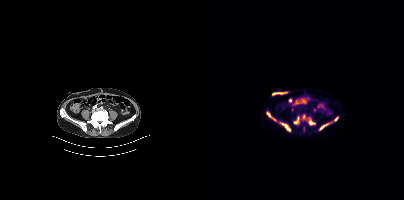
Technique: Two-panel axial: CT | PSMA PET, [18F]PSMA-1007 tracer. slice position z = -714 mm. PET matrix 200×200, 4.1 mm in-plane voxel size.
Findings: Coordinates are pixels of the whole 404×200 image, on the PET (right) panel. PSMA-avid tumor lesion bounding boxes (x1, y1, x2, y2): x1=279 y1=122 x2=290 y2=131 | x1=319 y1=122 x2=331 y2=130 | x1=266 y1=111 x2=276 y2=120 | x1=308 y1=118 x2=315 y2=125 | x1=294 y1=116 x2=299 y2=124 | x1=334 y1=117 x2=338 y2=121. Small PSMA-avid focus (2 to 4 PET voxels across) near (center x, center y): (303, 116).